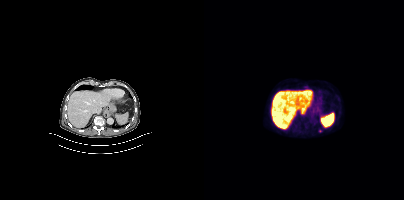
Coordinates are pixels of the whole 404×200 image, on the PET (right) panel. Small PSMA-avid focus (2 to 4 PET voxels across) near (center x, center y): (319, 130).